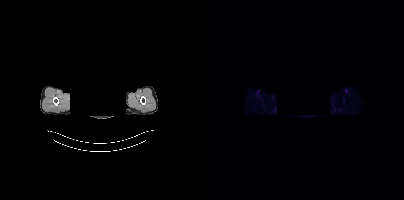
No tumor lesions annotated on this slice. A rectangle over the head was blacked out to remove identifiable facial features. Two-panel axial: CT | PSMA PET, 18F-PSMA tracer. Slice 358 of 413. PET matrix 200×200, 4.1 mm in-plane voxel size.